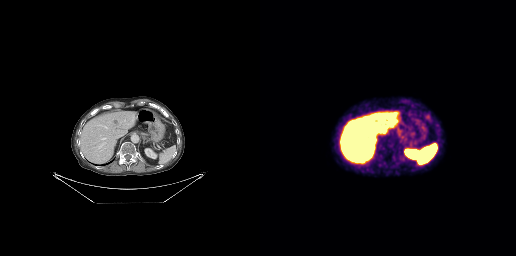
modality: PSMA PET/CT | tracer: 18F-PSMA | view: axial | PET matrix: 256×256
Coordinates are pixels of the whole 516×256 image, on the PET (right) panel. Small PSMA-avid focus (2 to 4 PET voxels across) near (center x, center y): (427, 116).